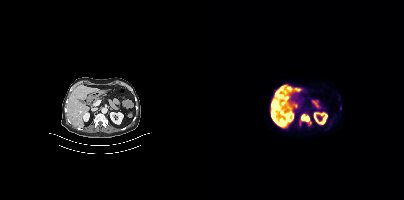
Coordinates are pixels of the whole 404×200 image, on the PET (right) panel. PSMA-avid tumor lesion bounding boxes (x1, y1, x2, y2): x1=301 y1=114 x2=309 y2=121 | x1=275 y1=90 x2=283 y2=97 | x1=272 y1=102 x2=277 y2=108 | x1=286 y1=86 x2=291 y2=90.